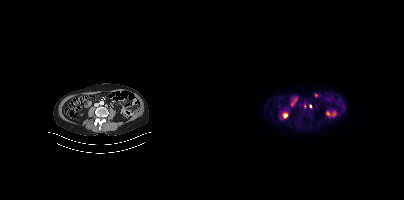
Coordinates are pixels of the whole 404×200 image, on the PET (right) panel. Small PSMA-avid foci (2 to 4 PET voxels across) near (center x, center y): (304, 106) / (310, 106).